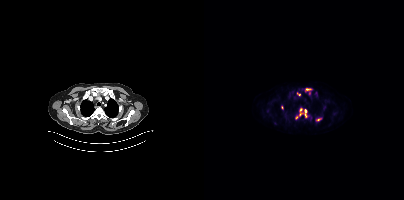
Technique: Paired axial CT (left) and PSMA PET (right), [18F]PSMA-1007 tracer. acquired on Siemens Biograph mCT Flow 20. slice 315 of 395.
Findings: Coordinates are pixels of the whole 404×200 image, on the PET (right) panel. (showing 6 of 8 foci) PSMA-avid tumor lesion bounding boxes (x0, y0)-(x1, y1): (299, 108)-(309, 117) / (315, 117)-(322, 121) / (305, 88)-(311, 91). Small PSMA-avid foci (2 to 4 PET voxels across) near (center x, center y): (298, 93) / (296, 117) / (282, 107).